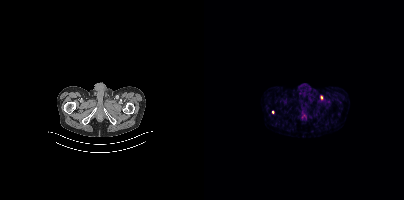
{"modality":"PSMA PET/CT","view":"axial","tracer":"68Ga","image_size":[404,200],"boxes_on":"pet_panel","coord_format":"x0,y0,x1,y1","lesion_bboxes":[],"small_foci_centers":[[321,97],[272,111]]}